Paired axial CT (left) and PSMA PET (right), [18F]PSMA-1007 tracer. Acquired on Siemens Biograph mCT Flow 20. Slice position z = -1043 mm.
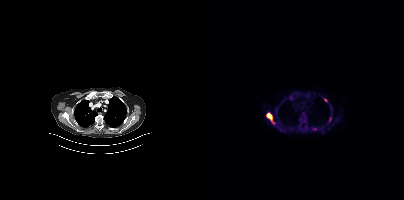
Coordinates are pixels of the whole 404×200 image, on the PET (right) panel. PSMA-avid tumor lesion bounding boxes (partial; 1 more focus not listed):
| # | x0 | y0 | x1 | y1 |
|---|---|---|---|---|
| 1 | 267 | 113 | 274 | 123 |
| 2 | 312 | 127 | 317 | 130 |
| 3 | 302 | 113 | 305 | 119 |
Small PSMA-avid foci (2 to 4 PET voxels across) near (center x, center y): (330, 119); (326, 100).